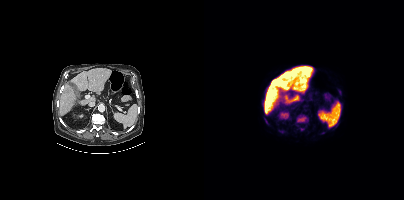
Coordinates are pixels of the whole 404×200 image, on the PET (right) panel. (showing 3 of 4 foci) PSMA-avid tumor lesion bounding boxes (x0, y0)-(x1, y1): (296, 114)-(308, 122); (264, 118)-(268, 124); (300, 128)-(304, 130).
modality: PSMA PET/CT | tracer: [18F]PSMA-1007 | view: axial